Technique: Paired axial CT (left) and PSMA PET (right), 18F-PSMA tracer.
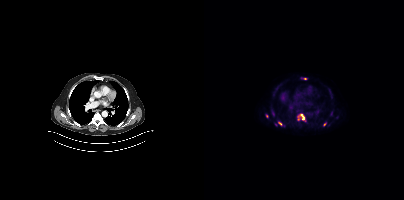
Findings: Coordinates are pixels of the whole 404×200 image, on the PET (right) panel. PSMA-avid tumor lesion bounding boxes (x1, y1, x2, y2): x1=298 y1=114 x2=304 y2=120 | x1=278 y1=122 x2=282 y2=125. Small PSMA-avid foci (2 to 4 PET voxels across) near (center x, center y): (304, 78) | (266, 116) | (298, 119) | (324, 124).